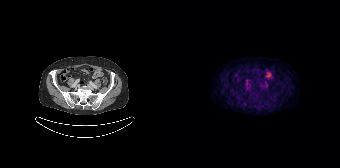
Findings: Negative for PSMA-avid disease on this slice.
- Paired axial CT (left) and PSMA PET (right), 68Ga-PSMA tracer
- slice position z = -600 mm